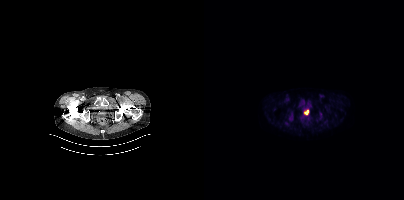
{"modality":"PSMA PET/CT","view":"axial","tracer":"[18F]PSMA-1007","image_size":[404,200],"boxes_on":"pet_panel","coord_format":"x0,y0,x1,y1","lesion_bboxes":[[304,110,308,114]]}